- Two-panel axial: CT | PSMA PET, [18F]PSMA-1007 tracer
- acquired on GE Discovery 690
- slice 171 of 263
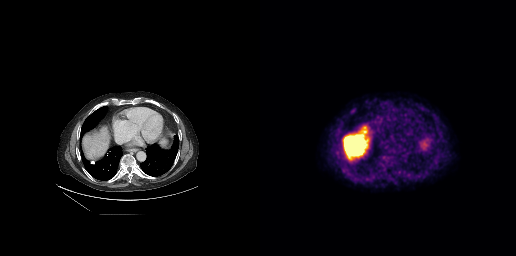
Findings: Coordinates are pixels of the whole 516×256 image, on the PET (right) panel. PSMA-avid tumor lesion bounding box (x1, y1, x2, y2): x1=349 y1=107 x2=356 y2=114.